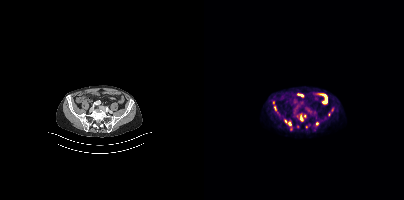
{"modality":"PSMA PET/CT","view":"axial","tracer":"[18F]PSMA-1007","image_size":[404,200],"boxes_on":"pet_panel","coord_format":"x0,y0,x1,y1","partial":true,"lesion_bboxes":[[288,122,292,130],[300,115,303,121],[274,106,276,110],[326,100,327,104]],"small_foci_centers":[[317,123],[332,109],[304,116],[285,121],[273,102]]}